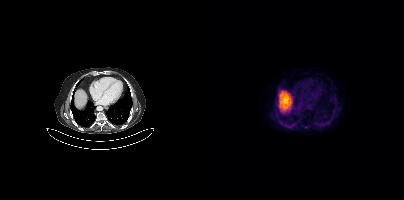
Coordinates are pixels of the whole 404×200 image, on the PET (right) panel. Small PSMA-avid focus (2 to 4 PET voxels across) near (center x, center y): (305, 126). Two-panel axial: CT | PSMA PET, [18F]PSMA-1007 tracer. PET matrix 200×200, 4.1 mm in-plane voxel size.